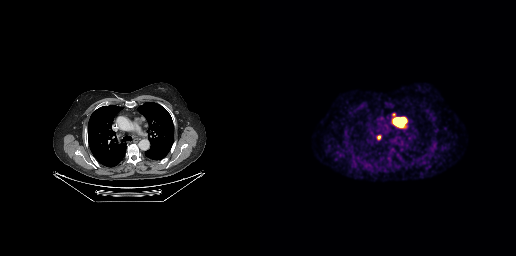
{"image_size":[516,256],"boxes_on":"pet_panel","coord_format":"x0,y0,x1,y1","lesion_bboxes":[[392,113,406,127],[377,135,381,139]],"modality":"PSMA PET/CT","view":"axial","tracer":"18F-PSMA"}